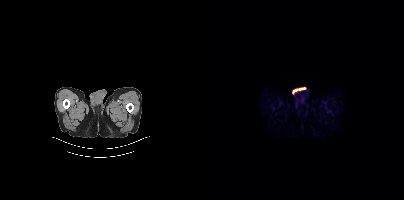
Technique: Two-panel axial: CT | PSMA PET, 18F-PSMA tracer. acquired on Siemens Biograph mCT Flow 20. slice 16 of 427.
Findings: This slice has no annotated PSMA-avid lesion.